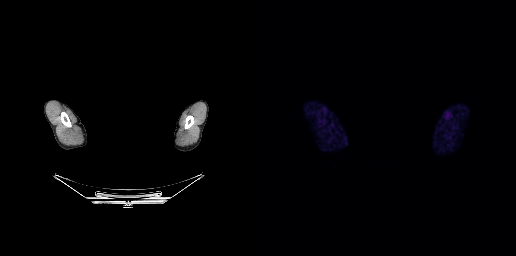
modality: PSMA PET/CT | tracer: 68Ga-PSMA | view: axial | redaction: facial region redacted
Negative for PSMA-avid disease on this slice.